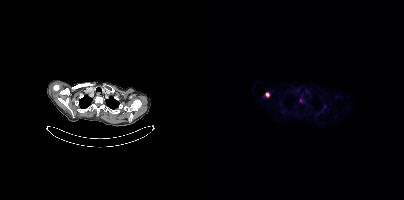
Findings: Coordinates are pixels of the whole 404×200 image, on the PET (right) panel. PSMA-avid tumor lesion bounding box (x0, y0)-(x1, y1): (265, 92)-(269, 97). Small PSMA-avid focus (2 to 4 PET voxels across) near (center x, center y): (300, 100).
Technique: Paired axial CT (left) and PSMA PET (right), [18F]PSMA-1007 tracer. acquired on Siemens Biograph mCT Flow 20. PET matrix 200×200, 4.1 mm in-plane voxel size.